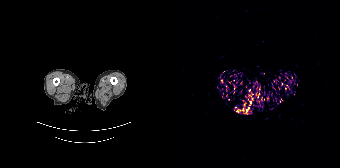
{"modality":"PSMA PET/CT","view":"axial","tracer":"68Ga-PSMA","image_size":[340,168],"boxes_on":"pet_panel","coord_format":"x0,y0,x1,y1","psma_avid_lesions":false}